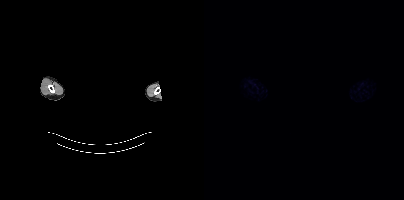
- Paired axial CT (left) and PSMA PET (right), 18F tracer
- slice 408 of 411
- PET matrix 200×200, 4.1 mm in-plane voxel size
- a rectangle over the head was blacked out to remove identifiable facial features
Findings: Negative for PSMA-avid disease on this slice.